Paired axial CT (left) and PSMA PET (right), [18F]PSMA-1007 tracer. Slice 411 of 435. PET matrix 200×200, 4.1 mm in-plane voxel size. Facial anatomy redacted by setting a rectangular region of the head to black.
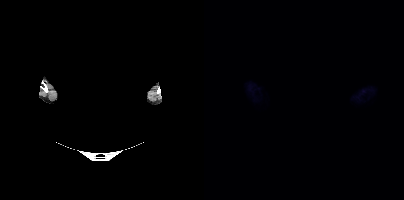
This slice has no annotated PSMA-avid lesion.